Left: CT. Right: PSMA PET, same axial level, 18F-PSMA tracer. Acquired on Siemens Biograph mCT Flow 20. PET matrix 200×200, 4.1 mm in-plane voxel size.
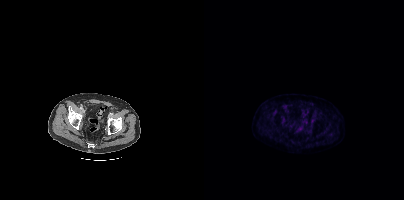
This slice has no annotated PSMA-avid lesion.